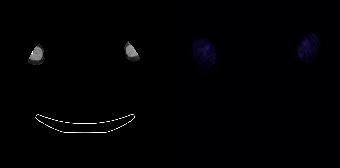
This slice has no annotated PSMA-avid lesion. Face de-identified by blanking a block of the head. Paired axial CT (left) and PSMA PET (right), 68Ga-PSMA tracer. Slice position z = -4 mm.